Left: CT. Right: PSMA PET, same axial level, 68Ga tracer. Slice 9 of 195. PET matrix 168×168, 4.1 mm in-plane voxel size.
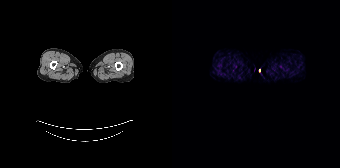
Negative for PSMA-avid disease on this slice.